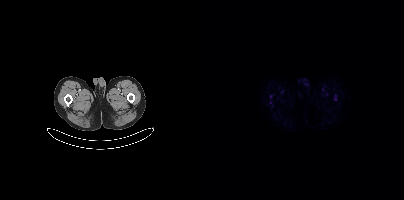
Findings: Only PSMA-avid lesion pieces thinner than 2 PET voxels on this slice (not listed).
- Left: CT. Right: PSMA PET, same axial level, [18F]PSMA-1007 tracer
- PET matrix 200×200, 4.1 mm in-plane voxel size